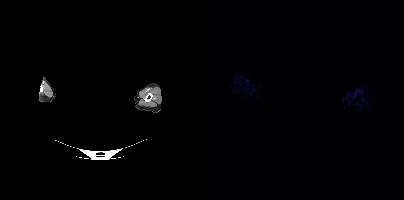
Technique: Left: CT. Right: PSMA PET, same axial level, 18F tracer. PET matrix 200×200, 4.1 mm in-plane voxel size.
Note: A rectangle over the head was blacked out to remove identifiable facial features.
Findings: No PSMA-avid tumor lesions on this slice.